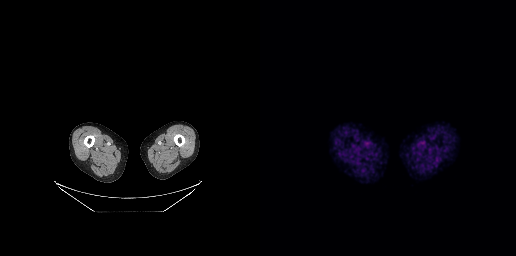
This slice has no annotated PSMA-avid lesion. Paired axial CT (left) and PSMA PET (right), 68Ga-PSMA tracer. Acquired on GE Discovery 690. PET matrix 256×256, 2.7 mm in-plane voxel size.